Technique: Left: CT. Right: PSMA PET, same axial level, 18F tracer.
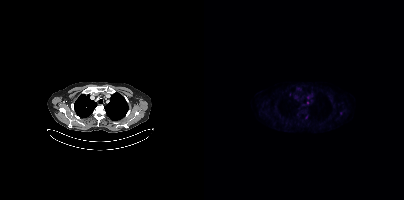
Findings: Coordinates are pixels of the whole 404×200 image, on the PET (right) panel. PSMA-avid tumor lesion bounding box (x0, y0)-(x1, y1): (305, 115)-(308, 119). Small PSMA-avid foci (2 to 4 PET voxels across) near (center x, center y): (307, 97) | (307, 102) | (340, 113).